- Paired axial CT (left) and PSMA PET (right), 18F-PSMA tracer
- acquired on GE Discovery 690
- slice 325 of 371
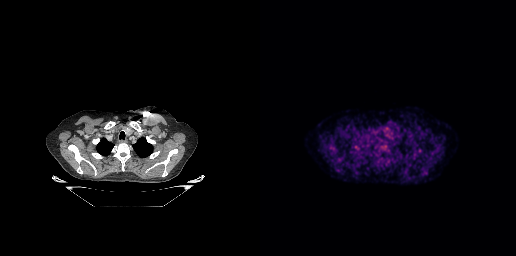
Findings: No PSMA-avid tumor lesions on this slice.